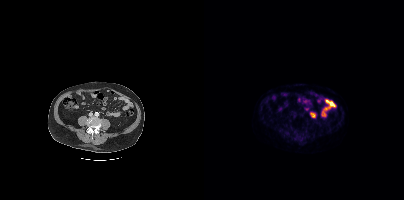
This slice has no annotated PSMA-avid lesion.